Two-panel axial: CT | PSMA PET, [68Ga]Ga-PSMA-11 tracer. Slice position z = -604 mm.
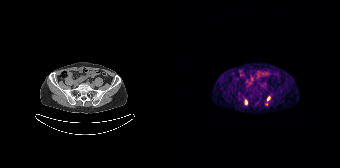
Coordinates are pixels of the whole 340×168 image, on the PET (right) panel. (showing 3 of 4 foci) PSMA-avid tumor lesion bounding boxes (x0,y0,x1,y1): [245,100,247,104] [267,96,270,101]. Small PSMA-avid focus (2 to 4 PET voxels across) near (center x, center y): (266, 104).